- Paired axial CT (left) and PSMA PET (right), 18F-PSMA tracer
- acquired on Siemens Biograph mCT Flow 20
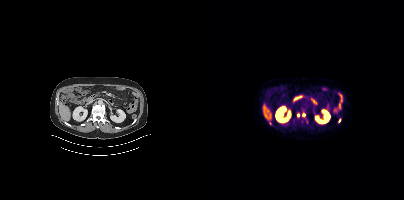
Findings: Coordinates are pixels of the whole 404×200 image, on the PET (right) panel. (showing 4 of 5 foci) Small PSMA-avid foci (2 to 4 PET voxels across) near (center x, center y): (303, 114) | (298, 115) | (339, 120) | (268, 118).